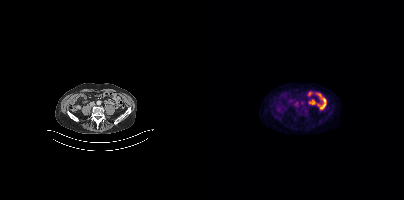
This slice has no annotated PSMA-avid lesion.